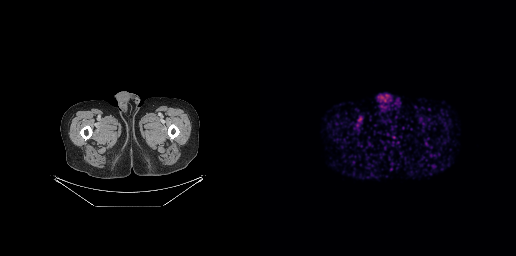
modality: PSMA PET/CT | tracer: 68Ga | view: axial
No PSMA-avid tumor lesions on this slice.